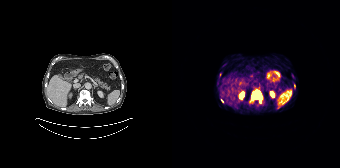
Coordinates are pixels of the whole 340×168 image, on the PET (right) panel. PSMA-avid tumor lesion bounding boxes:
| # | x0 | y0 | x1 | y1 |
|---|---|---|---|---|
| 1 | 252 | 90 | 261 | 102 |
Small PSMA-avid foci (2 to 4 PET voxels across) near (center x, center y): (294, 85); (222, 100).
Paired axial CT (left) and PSMA PET (right), 68Ga-PSMA tracer. Acquired on Siemens Biograph 64-4R TruePoint. PET matrix 168×168, 4.1 mm in-plane voxel size.